Paired axial CT (left) and PSMA PET (right), 18F tracer. Slice position z = -1486 mm.
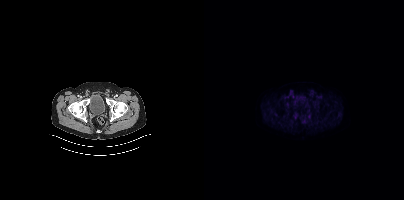
Negative for PSMA-avid disease on this slice.